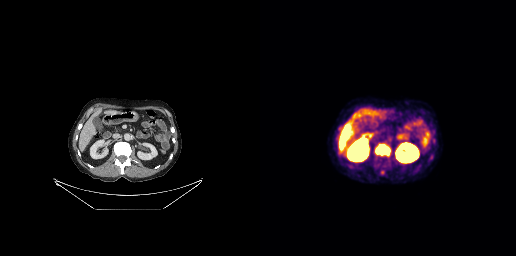
Coordinates are pixels of the whole 516×256 image, on the PET (right) panel. PSMA-avid tumor lesion bounding box (x0,y0,x1,y1): [375,144,390,155].
modality: PSMA PET/CT | tracer: 18F | view: axial